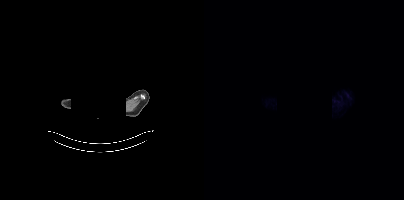
Any black rectangle over the head is a privacy mask, not anatomy.
This slice has no annotated PSMA-avid lesion.